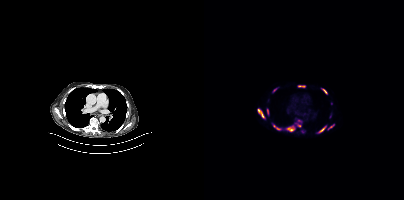
- Paired axial CT (left) and PSMA PET (right), 18F-PSMA tracer
- acquired on Siemens Biograph mCT Flow 20
- slice 275 of 387
Findings: Coordinates are pixels of the whole 404×200 image, on the PET (right) panel. PSMA-avid tumor lesion bounding boxes (x1, y1, x2, y2): x1=257 y1=108 x2=264 y2=118; x1=286 y1=126 x2=294 y2=131; x1=319 y1=126 x2=325 y2=132; x1=298 y1=85 x2=305 y2=87; x1=273 y1=125 x2=280 y2=130; x1=327 y1=124 x2=334 y2=129; x1=322 y1=89 x2=327 y2=94; x1=267 y1=109 x2=268 y2=114; x1=273 y1=88 x2=276 y2=92. Small PSMA-avid focus (2 to 4 PET voxels across) near (center x, center y): (299, 125).